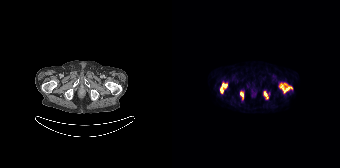
Coordinates are pixels of the whole 340×168 image, on the PET (right) panel. PSMA-avid tumor lesion bounding boxes (x0, y0)-(x1, y1): (279, 83)-(292, 93) / (220, 82)-(227, 93) / (264, 91)-(268, 98) / (240, 92)-(243, 98).